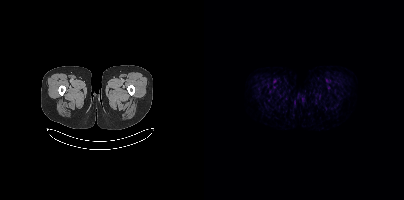
Technique: Paired axial CT (left) and PSMA PET (right), [18F]PSMA-1007 tracer. acquired on Siemens Biograph mCT Flow 20. PET matrix 200×200, 4.1 mm in-plane voxel size.
Findings: Negative for PSMA-avid disease on this slice.